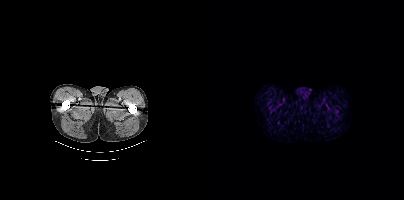
No tumor lesions annotated on this slice. Left: CT. Right: PSMA PET, same axial level, 18F tracer. Slice position z = -1587 mm.